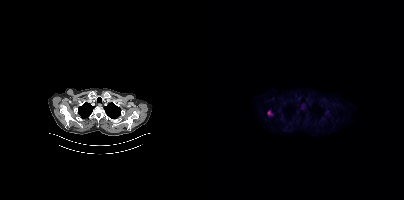
{"modality":"PSMA PET/CT","view":"axial","tracer":"18F","image_size":[404,200],"boxes_on":"pet_panel","coord_format":"x0,y0,x1,y1","lesion_bboxes":[[267,111,272,115]]}